Left: CT. Right: PSMA PET, same axial level, 68Ga-PSMA tracer.
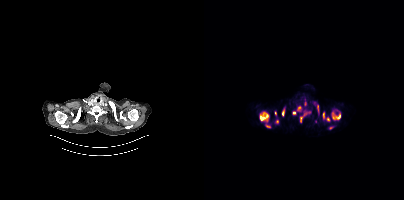
Coordinates are pixels of the whole 404×200 image, on the PET (right) panel. PSMA-avid tumor lesion bounding boxes (partial; 2 more foci not listed):
| # | x0 | y0 | x1 | y1 |
|---|---|---|---|---|
| 1 | 332 | 109 | 340 | 120 |
| 2 | 260 | 112 | 268 | 122 |
| 3 | 302 | 111 | 308 | 116 |
| 4 | 265 | 124 | 270 | 127 |
| 5 | 300 | 117 | 302 | 122 |
| 6 | 329 | 126 | 333 | 129 |
| 7 | 323 | 113 | 324 | 118 |
Small PSMA-avid foci (2 to 4 PET voxels across) near (center x, center y): (298, 108); (328, 118); (283, 112); (294, 113); (317, 106); (275, 112); (314, 103).